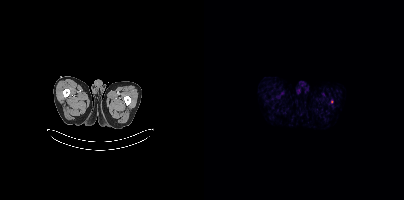
Findings: Coordinates are pixels of the whole 404×200 image, on the PET (right) panel. Small PSMA-avid focus (2 to 4 PET voxels across) near (center x, center y): (331, 101).
Technique: Paired axial CT (left) and PSMA PET (right), [18F]PSMA-1007 tracer. PET matrix 200×200, 4.1 mm in-plane voxel size.